redaction: face masked with black rectangle | modality: PSMA PET/CT | tracer: 68Ga | view: axial
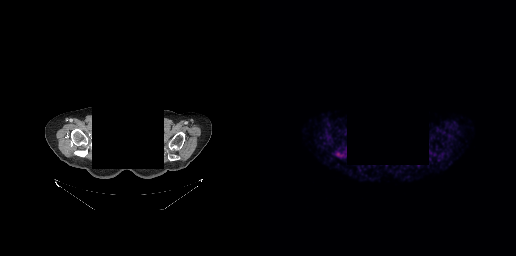
Negative for PSMA-avid disease on this slice.